Technique: Two-panel axial: CT | PSMA PET, 68Ga tracer. acquired on Siemens Biograph mCT Flow 20. PET matrix 200×200, 4.1 mm in-plane voxel size.
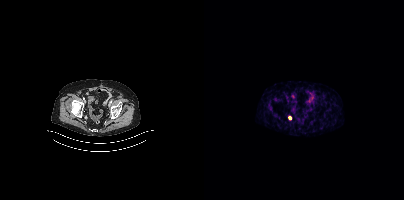
Findings: Coordinates are pixels of the whole 404×200 image, on the PET (right) panel. Small PSMA-avid focus (2 to 4 PET voxels across) near (center x, center y): (290, 118).